Two-panel axial: CT | PSMA PET, [18F]PSMA-1007 tracer. Acquired on Siemens Biograph mCT Flow 20.
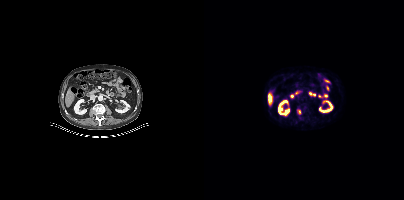
Only PSMA-avid lesion pieces thinner than 2 PET voxels on this slice (not listed).